- face de-identified by blanking a block of the head
- Paired axial CT (left) and PSMA PET (right), 18F-PSMA tracer
- slice 359 of 387
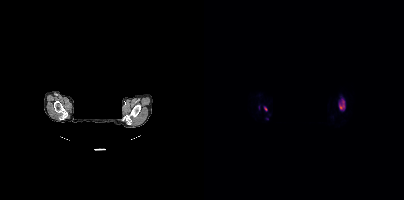
Findings: Coordinates are pixels of the whole 404×200 image, on the PET (right) panel. (showing 2 of 3 foci) PSMA-avid tumor lesion bounding boxes (x1, y1, x2, y2): x1=338 y1=98 x2=345 y2=110 | x1=264 y1=106 x2=267 y2=111.